Technique: Paired axial CT (left) and PSMA PET (right), 18F-PSMA tracer. acquired on Siemens Biograph mCT Flow 20. slice 322 of 444.
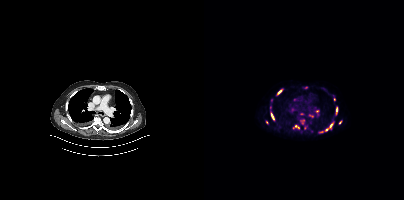
Findings: Coordinates are pixels of the whole 404×200 image, on the PET (right) panel. (showing 11 of 15 foci) PSMA-avid tumor lesion bounding boxes (x0, y0)-(x1, y1): (325, 122)-(333, 131); (293, 125)-(299, 129); (300, 119)-(304, 124); (336, 107)-(338, 114); (271, 113)-(274, 120); (277, 89)-(282, 94); (333, 95)-(335, 101); (319, 131)-(323, 132). Small PSMA-avid foci (2 to 4 PET voxels across) near (center x, center y): (340, 122); (305, 128); (266, 122).